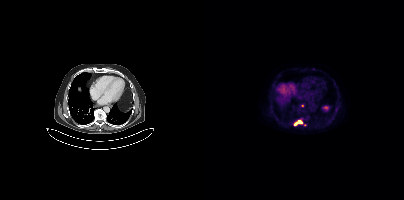
Coordinates are pixels of the whole 404×200 image, on the PET (right) panel. PSMA-avid tumor lesion bounding boxes:
| # | x0 | y0 | x1 | y1 |
|---|---|---|---|---|
| 1 | 294 | 120 | 302 | 125 |
Small PSMA-avid focus (2 to 4 PET voxels across) near (center x, center y): (302, 105).
Left: CT. Right: PSMA PET, same axial level, 18F-PSMA tracer. PET matrix 200×200, 4.1 mm in-plane voxel size.